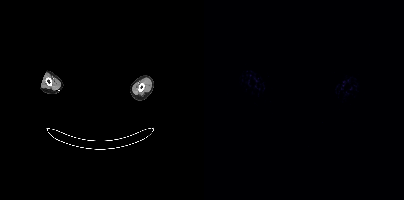
Technique: Two-panel axial: CT | PSMA PET, 68Ga-PSMA tracer. PET matrix 200×200, 4.1 mm in-plane voxel size.
Note: Privacy masking over the head, with the pixels inside a rectangle set to black.
Findings: No tumor lesions annotated on this slice.